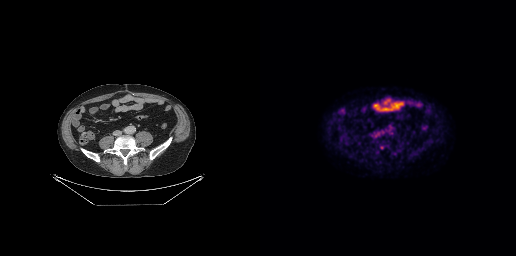
Left: CT. Right: PSMA PET, same axial level, [18F]PSMA-1007 tracer. Slice 106 of 263. PET matrix 256×256, 2.7 mm in-plane voxel size. Coordinates are pixels of the whole 516×256 image, on the PET (right) panel. PSMA-avid tumor lesion bounding box (x0, y0)-(x1, y1): (380, 145)-(384, 149).